De-identified by setting a box covering the face to black before release. Left: CT. Right: PSMA PET, same axial level, [18F]PSMA-1007 tracer. Slice 292 of 299.
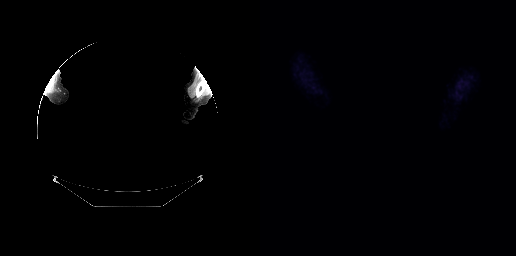
No PSMA-avid tumor lesions on this slice.